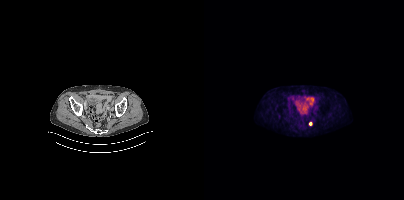
Technique: Paired axial CT (left) and PSMA PET (right), 18F-PSMA tracer. acquired on Siemens Biograph mCT Flow 20. slice position z = -1566 mm. PET matrix 200×200, 4.1 mm in-plane voxel size.
Findings: Coordinates are pixels of the whole 404×200 image, on the PET (right) panel. Small PSMA-avid focus (2 to 4 PET voxels across) near (center x, center y): (310, 123).